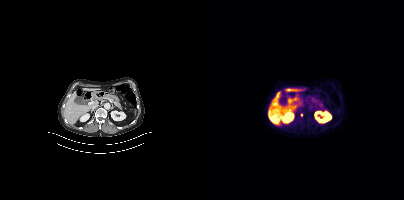
Coordinates are pixels of the whole 404×200 image, on the PET (right) panel. Small PSMA-avid focus (2 to 4 PET voxels across) near (center x, center y): (301, 114).